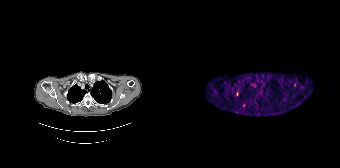
Two-panel axial: CT | PSMA PET, 68Ga tracer. Coordinates are pixels of the whole 340×168 image, on the PET (right) panel. (showing 1 of 3 foci) Small PSMA-avid focus (2 to 4 PET voxels across) near (center x, center y): (237, 93).